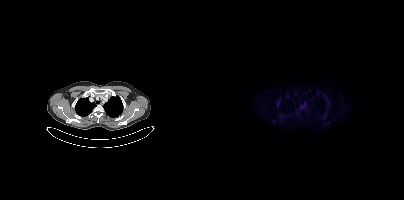
Findings: Coordinates are pixels of the whole 404×200 image, on the PET (right) panel. Small PSMA-avid focus (2 to 4 PET voxels across) near (center x, center y): (277, 104).
- Two-panel axial: CT | PSMA PET, 18F-PSMA tracer
- acquired on Siemens Biograph mCT Flow 20